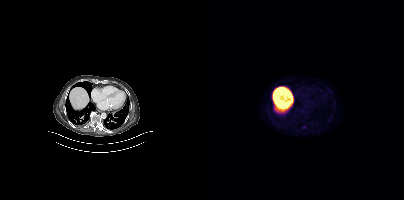
Paired axial CT (left) and PSMA PET (right), 18F tracer. Slice 228 of 383. This slice has no annotated PSMA-avid lesion.